Left: CT. Right: PSMA PET, same axial level, [18F]PSMA-1007 tracer. Slice position z = -452 mm. PET matrix 200×200, 4.1 mm in-plane voxel size.
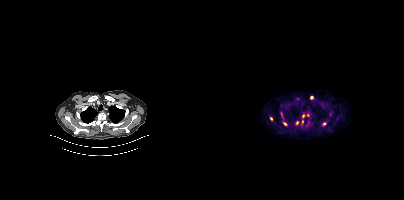
Coordinates are pixels of the whole 404×200 image, on the PET (right) panel. Small PSMA-avid foci (2 to 4 PET voxels across) near (center x, center y): (311, 97); (284, 123); (271, 118); (297, 122); (303, 116); (302, 121); (324, 123); (307, 115); (281, 113).